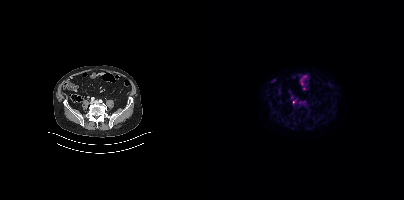
Coordinates are pixels of the whole 404×200 image, on the PET (right) panel. Small PSMA-avid focus (2 to 4 PET voxels across) near (center x, center y): (293, 102).